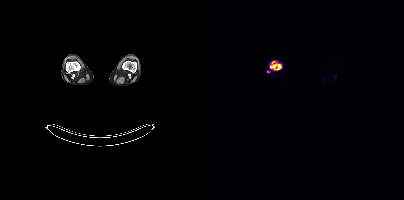
modality: PSMA PET/CT | tracer: 18F-PSMA | view: axial
Coordinates are pixels of the whole 404×200 image, on the PET (right) panel. PSMA-avid tumor lesion bounding box (x0, y0)-(x1, y1): (270, 61)-(281, 69). Small PSMA-avid focus (2 to 4 PET voxels across) near (center x, center y): (267, 71).